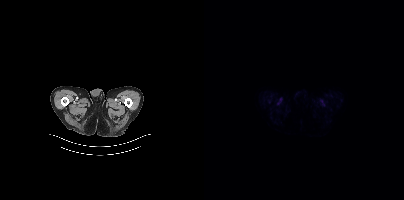
{"image_size":[404,200],"boxes_on":"pet_panel","coord_format":"x0,y0,x1,y1","psma_avid_lesions":false,"modality":"PSMA PET/CT","view":"axial","tracer":"18F"}